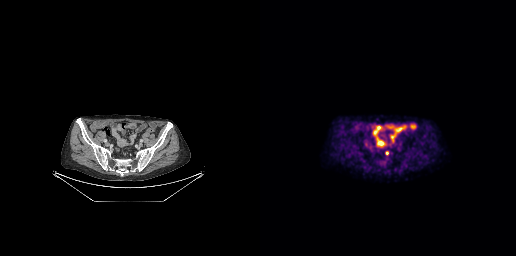
Coordinates are pixels of the whole 516×256 image, on the PET (right) panel. Small PSMA-avid focus (2 to 4 PET voxels across) near (center x, center y): (386, 152).